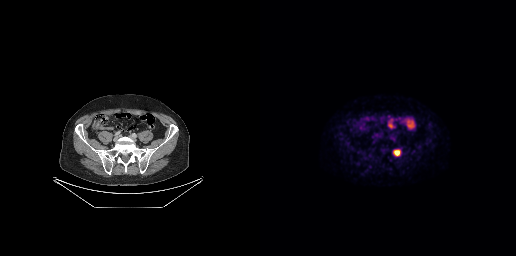
{"modality":"PSMA PET/CT","view":"axial","tracer":"[18F]PSMA-1007","image_size":[516,256],"boxes_on":"pet_panel","coord_format":"x0,y0,x1,y1","lesion_bboxes":[[393,149,400,156],[390,135,394,139]]}